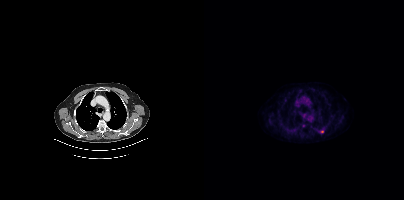
Coordinates are pixels of the whole 404×200 image, on the PET (right) panel. Small PSMA-avid focus (2 to 4 PET voxels across) near (center x, center y): (322, 131).